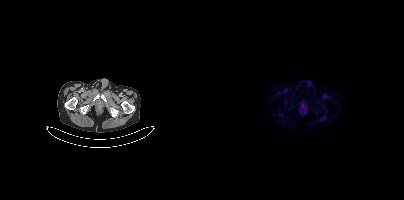
This slice has no annotated PSMA-avid lesion. Two-panel axial: CT | PSMA PET, 18F tracer.